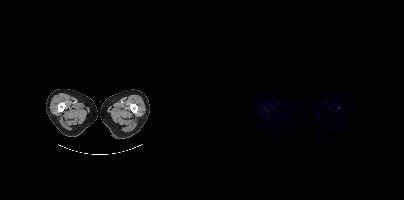
Paired axial CT (left) and PSMA PET (right), [18F]PSMA-1007 tracer. Acquired on Siemens Biograph mCT Flow 20. Coordinates are pixels of the whole 404×200 image, on the PET (right) panel. Small PSMA-avid focus (2 to 4 PET voxels across) near (center x, center y): (338, 107).